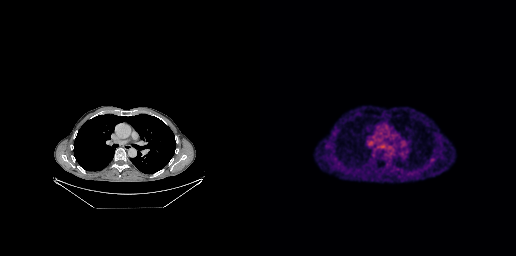
Coordinates are pixels of the whole 516×256 image, on the PET (right) panel. Small PSMA-avid focus (2 to 4 PET voxels across) near (center x, center y): (431, 159). Two-panel axial: CT | PSMA PET, 18F tracer. Slice 213 of 299. PET matrix 256×256, 2.7 mm in-plane voxel size.